modality: PSMA PET/CT | tracer: 18F-PSMA | view: axial
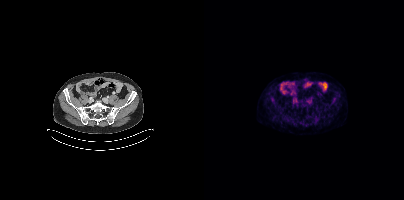
No PSMA-avid tumor lesions on this slice.